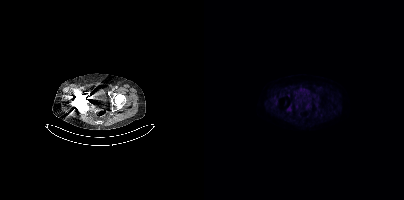
Two-panel axial: CT | PSMA PET, 18F tracer. Acquired on Siemens Biograph mCT Flow 20. Slice position z = -220 mm. PET matrix 200×200, 4.1 mm in-plane voxel size. No tumor lesions annotated on this slice.